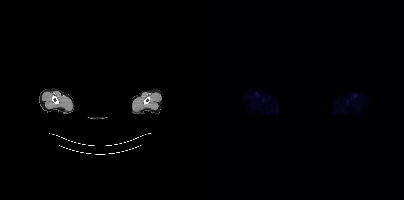
Paired axial CT (left) and PSMA PET (right), [18F]PSMA-1007 tracer. Face de-identified by blanking a block of the head. No tumor lesions annotated on this slice.